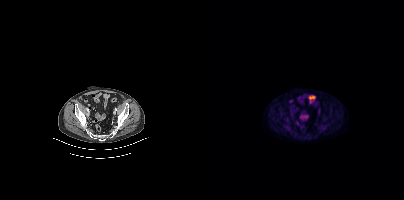
This slice has no annotated PSMA-avid lesion.